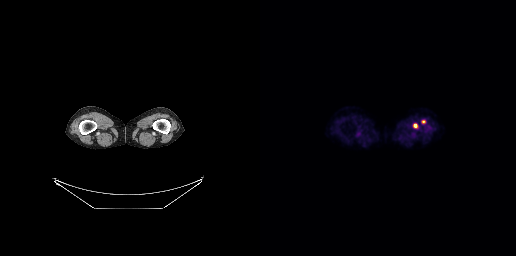
Left: CT. Right: PSMA PET, same axial level, 18F-PSMA tracer. Acquired on GE Discovery 690. Coordinates are pixels of the whole 516×256 image, on the PET (right) panel. Small PSMA-avid foci (2 to 4 PET voxels across) near (center x, center y): (415, 125); (423, 121).